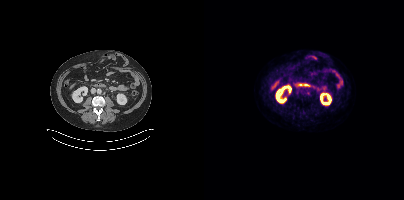
Left: CT. Right: PSMA PET, same axial level, 18F tracer. Coordinates are pixels of the whole 404×200 image, on the PET (right) panel. Small PSMA-avid focus (2 to 4 PET voxels across) near (center x, center y): (307, 92).